Paired axial CT (left) and PSMA PET (right), [18F]PSMA-1007 tracer. Slice position z = -354 mm. PET matrix 200×200, 4.1 mm in-plane voxel size. Facial anatomy redacted by setting a rectangular region of the head to black.
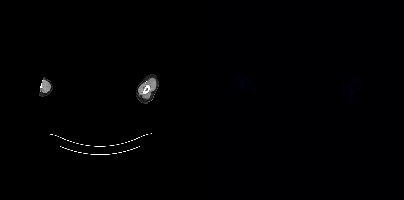
Negative for PSMA-avid disease on this slice.